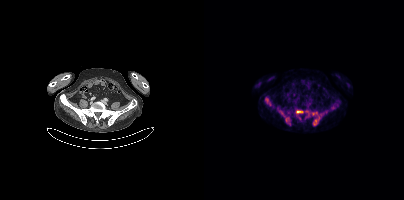
- Two-panel axial: CT | PSMA PET, 18F-PSMA tracer
- acquired on Siemens Biograph mCT Flow 20
- slice position z = -152 mm
- PET matrix 200×200, 4.1 mm in-plane voxel size
Findings: Coordinates are pixels of the whole 404×200 image, on the PET (right) panel. (showing 6 of 8 foci) PSMA-avid tumor lesion bounding boxes (x0, y0)-(x1, y1): (312, 111)-(323, 125) / (281, 113)-(290, 124) / (296, 109)-(303, 114) / (266, 98)-(271, 105) / (305, 110)-(309, 116). Small PSMA-avid focus (2 to 4 PET voxels across) near (center x, center y): (299, 118).